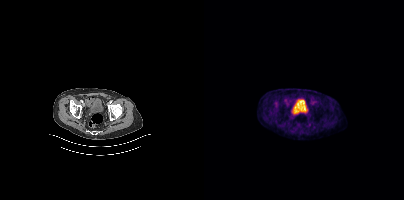
Negative for PSMA-avid disease on this slice.